Left: CT. Right: PSMA PET, same axial level, [18F]PSMA-1007 tracer. PET matrix 200×200, 4.1 mm in-plane voxel size.
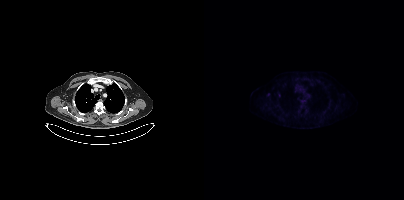
This slice has no annotated PSMA-avid lesion.